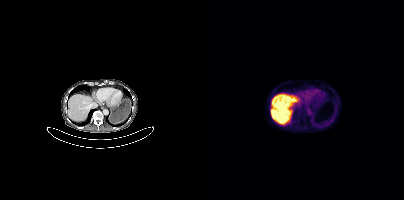
Findings: Negative for PSMA-avid disease on this slice.
Technique: Paired axial CT (left) and PSMA PET (right), 18F tracer. acquired on Siemens Biograph mCT Flow 20. slice position z = -614 mm.